- Left: CT. Right: PSMA PET, same axial level, 18F-PSMA tracer
- acquired on Siemens Biograph mCT Flow 20
- PET matrix 200×200, 4.1 mm in-plane voxel size
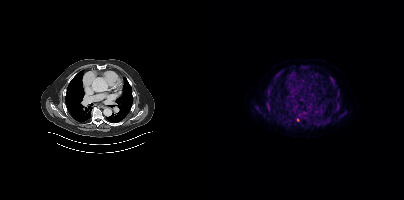
Findings: Coordinates are pixels of the whole 404×200 image, on the PET (right) panel. (showing 11 of 12 foci) PSMA-avid tumor lesion bounding boxes (x0, y0)-(x1, y1): (297, 112)-(307, 120) | (329, 76)-(336, 86) | (266, 89)-(271, 94) | (255, 106)-(260, 111) | (326, 119)-(330, 123) | (279, 70)-(282, 74) | (267, 103)-(269, 110) | (332, 110)-(337, 112). Small PSMA-avid foci (2 to 4 PET voxels across) near (center x, center y): (305, 68) | (338, 97) | (338, 102).